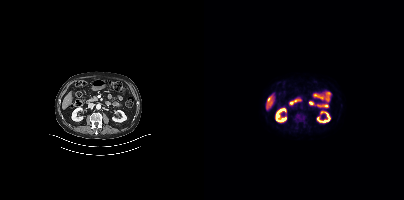
Technique: Two-panel axial: CT | PSMA PET, 18F tracer. PET matrix 200×200, 4.1 mm in-plane voxel size.
Findings: No PSMA-avid tumor lesions on this slice.